Technique: Paired axial CT (left) and PSMA PET (right), 18F-PSMA tracer. acquired on Siemens Biograph mCT Flow 20. PET matrix 200×200, 4.1 mm in-plane voxel size.
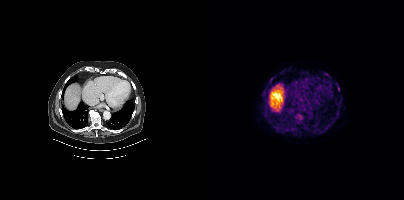
Findings: Coordinates are pixels of the whole 404×200 image, on the PET (right) panel. (showing 1 of 2 foci) PSMA-avid tumor lesion bounding box (x0,y0,x1,y1): [299,115,301,119].